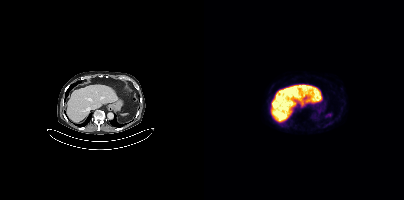
No PSMA-avid tumor lesions on this slice.